deidentification: head region blacked out before release | modality: PSMA PET/CT | tracer: [18F]PSMA-1007 | view: axial
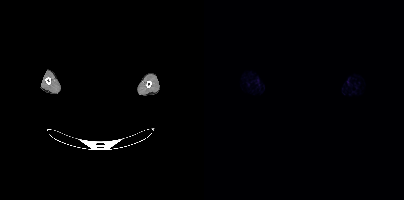
No PSMA-avid tumor lesions on this slice.